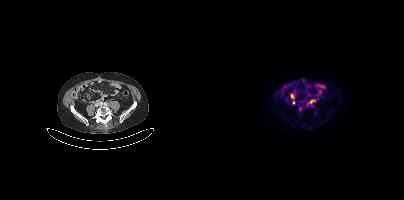
Technique: Left: CT. Right: PSMA PET, same axial level, 18F tracer. PET matrix 200×200, 4.1 mm in-plane voxel size.
Findings: Coordinates are pixels of the whole 404×200 image, on the PET (right) panel. PSMA-avid tumor lesion bounding boxes (x0, y0)-(x1, y1): (310, 99)-(315, 102) | (291, 94)-(293, 98). Small PSMA-avid foci (2 to 4 PET voxels across) near (center x, center y): (293, 102) | (300, 109).